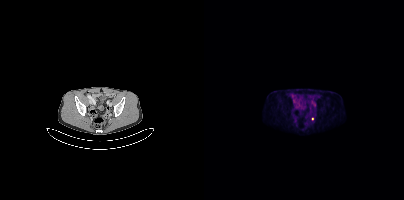
Coordinates are pixels of the whole 404×200 image, on the PET (right) panel. Small PSMA-avid foci (2 to 4 PET voxels across) near (center x, center y): (295, 120) | (312, 118).